modality: PSMA PET/CT | tracer: 18F | view: axial
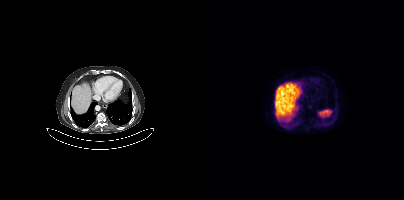
Negative for PSMA-avid disease on this slice.